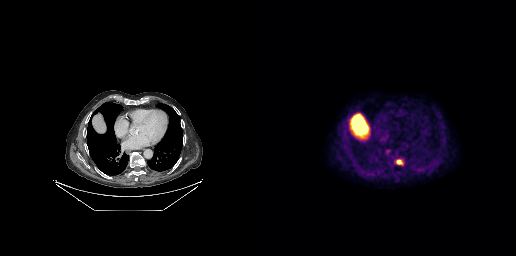
Coordinates are pixels of the whole 516×256 image, on the PET (right) panel. PSMA-avid tumor lesion bounding box (x1, y1, x2, y2): x1=397 y1=160 x2=401 y2=163.